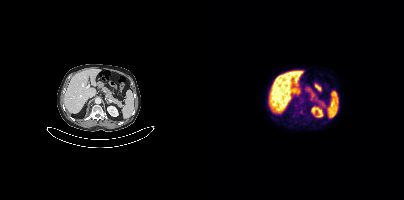
Technique: Two-panel axial: CT | PSMA PET, 18F-PSMA tracer. PET matrix 200×200, 4.1 mm in-plane voxel size.
Findings: No PSMA-avid tumor lesions on this slice.